Left: CT. Right: PSMA PET, same axial level, 18F-PSMA tracer. Acquired on Siemens Biograph mCT Flow 20. Slice position z = -598 mm.
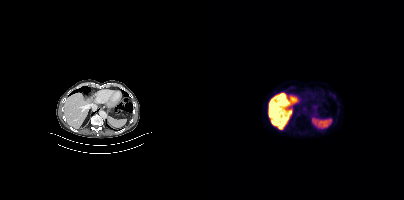
Negative for PSMA-avid disease on this slice.